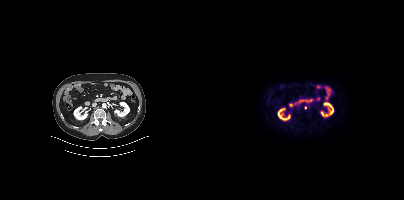
Coordinates are pixels of the whole 404×200 image, on the PET (right) panel. Small PSMA-avid focus (2 to 4 PET voxels across) near (center x, center y): (305, 107). Left: CT. Right: PSMA PET, same axial level, 18F-PSMA tracer.